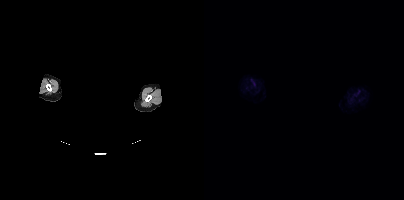
No tumor lesions annotated on this slice.
modality: PSMA PET/CT | tracer: 18F-PSMA | view: axial | PET matrix: 200×200 | deidentification: rectangular block over head set to black